Paired axial CT (left) and PSMA PET (right), 18F-PSMA tracer. PET matrix 200×200, 4.1 mm in-plane voxel size.
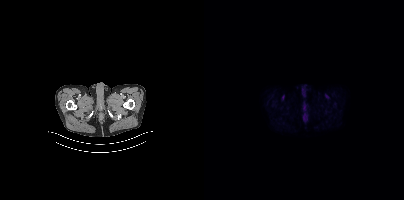
No tumor lesions annotated on this slice.